- Two-panel axial: CT | PSMA PET, [68Ga]Ga-PSMA-11 tracer
- PET matrix 200×200, 4.1 mm in-plane voxel size
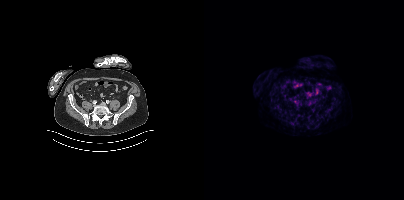
Findings: No PSMA-avid tumor lesions on this slice.